Left: CT. Right: PSMA PET, same axial level, 18F tracer. Acquired on Siemens Biograph mCT Flow 20. Slice 195 of 403. PET matrix 200×200, 4.1 mm in-plane voxel size.
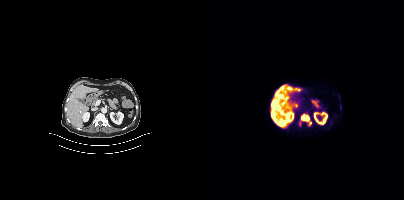
Coordinates are pixels of the whole 404×200 image, on the PET (right) panel. PSMA-avid tumor lesion bounding boxes (x0, y0)-(x1, y1): (275, 90)-(284, 98) | (301, 115)-(309, 121) | (272, 101)-(277, 108) | (286, 86)-(291, 90).